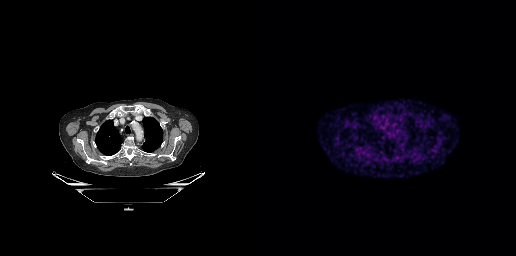
Left: CT. Right: PSMA PET, same axial level, 68Ga-PSMA tracer. PET matrix 256×256, 2.7 mm in-plane voxel size. Negative for PSMA-avid disease on this slice.